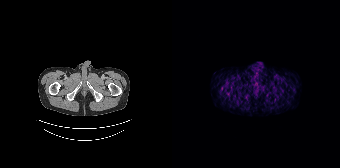
Negative for PSMA-avid disease on this slice.